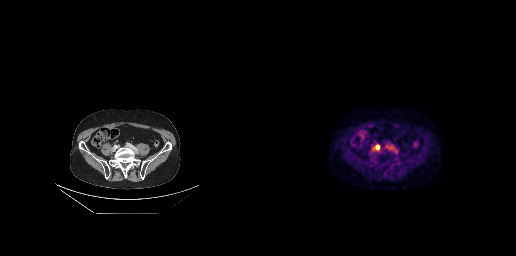
Findings: Coordinates are pixels of the whole 516×256 image, on the PET (right) panel. PSMA-avid tumor lesion bounding box (x0, y0)-(x1, y1): (375, 145)-(379, 149).
- Two-panel axial: CT | PSMA PET, 18F tracer
- slice 98 of 263